The head region is masked for de-identification.
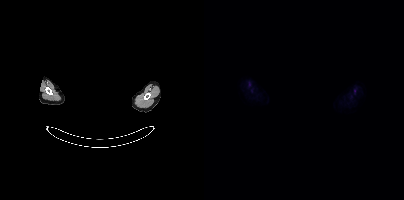
This slice has no annotated PSMA-avid lesion.